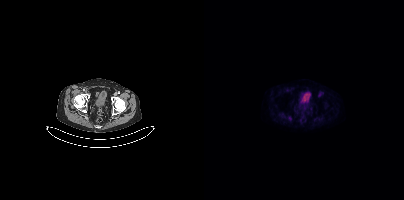
This slice has no annotated PSMA-avid lesion.
modality: PSMA PET/CT | tracer: 18F-PSMA | view: axial | PET matrix: 200×200